modality: PSMA PET/CT | tracer: 18F-PSMA | view: axial | PET matrix: 256×256
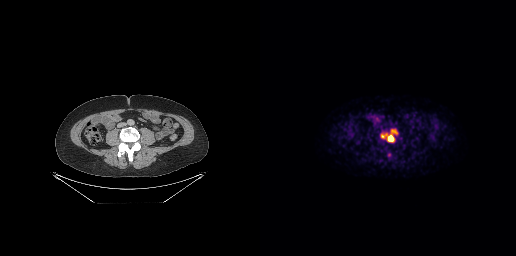
Coordinates are pixels of the whole 516×256 image, on the PET (right) panel. (showing 1 of 2 foci) PSMA-avid tumor lesion bounding box (x0,y0,x1,y1): [380,129,397,142].